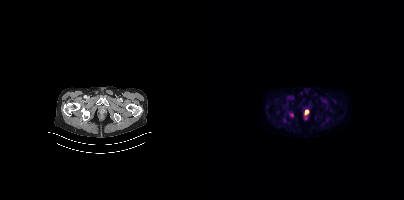
- Left: CT. Right: PSMA PET, same axial level, 18F-PSMA tracer
Findings: Coordinates are pixels of the whole 404×200 image, on the PET (right) panel. PSMA-avid tumor lesion bounding box (x0, y0)-(x1, y1): (305, 110)-(308, 114). Small PSMA-avid focus (2 to 4 PET voxels across) near (center x, center y): (291, 114).